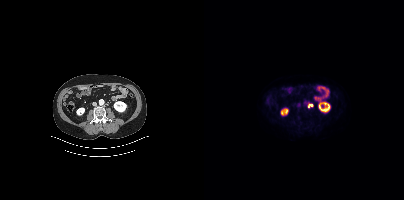
modality: PSMA PET/CT | tracer: 18F-PSMA | view: axial | PET matrix: 200×200
Coordinates are pixels of the whole 404×200 image, on the PET (right) panel. PSMA-avid tumor lesion bounding box (x1, y1, x2, y2): x1=308 y1=103 x2=313 y2=107.